Technique: Left: CT. Right: PSMA PET, same axial level, 68Ga tracer. slice position z = -1657 mm.
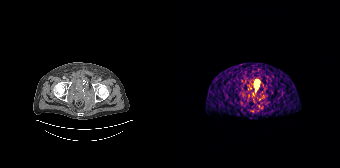
Findings: Coordinates are pixels of the whole 340×168 image, on the PET (right) panel. PSMA-avid tumor lesion bounding box (x0,y0,x1,y1): [254,80,259,90].